modality: PSMA PET/CT | tracer: 18F-PSMA | view: axial | PET matrix: 200×200
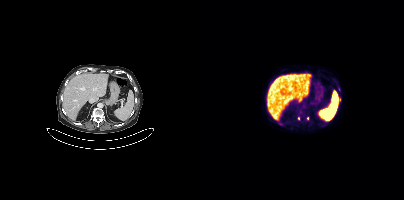
Coordinates are pixels of the whole 404×200 image, on the PET (right) panel. Small PSMA-avid foci (2 to 4 PET voxels across) near (center x, center y): (339, 99); (298, 118); (307, 118).